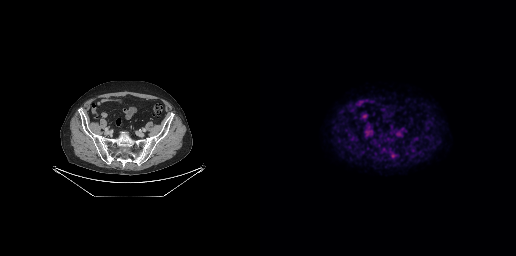
modality: PSMA PET/CT | tracer: [18F]PSMA-1007 | view: axial | PET matrix: 256×256
Coordinates are pixels of the whole 516×256 image, on the PET (right) panel. Small PSMA-avid focus (2 to 4 PET voxels across) near (center x, center y): (393, 156).